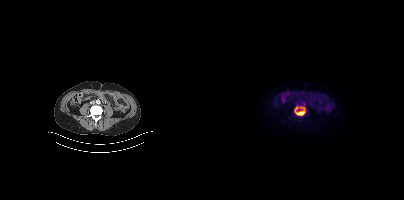
{"modality":"PSMA PET/CT","view":"axial","tracer":"18F-PSMA","image_size":[404,200],"boxes_on":"pet_panel","coord_format":"x0,y0,x1,y1","lesion_bboxes":[[294,106,305,115]]}